Left: CT. Right: PSMA PET, same axial level, 18F-PSMA tracer. Slice position z = -1386 mm.
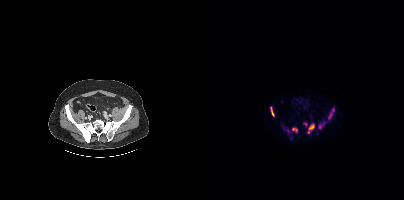
Coordinates are pixels of the whole 404×200 image, on the PET (right) panel. PSMA-avid tumor lesion bounding boxes (partial; 2 more foci not listed):
| # | x0 | y0 | x1 | y1 |
|---|---|---|---|---|
| 1 | 308 | 124 | 314 | 133 |
| 2 | 328 | 108 | 334 | 119 |
| 3 | 270 | 106 | 274 | 116 |
| 4 | 292 | 127 | 297 | 132 |
Small PSMA-avid foci (2 to 4 PET voxels across) near (center x, center y): (320, 126); (305, 124).